Paired axial CT (left) and PSMA PET (right), [18F]PSMA-1007 tracer.
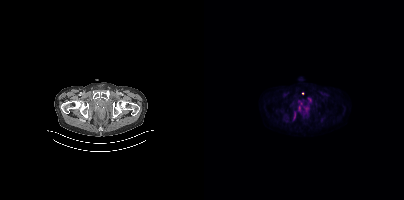
Coordinates are pixels of the whole 404×200 image, on the PET (right) panel. (showing 4 of 6 foci) PSMA-avid tumor lesion bounding boxes (x0, y0)-(x1, y1): (293, 114)-(295, 118); (299, 106)-(300, 110). Small PSMA-avid foci (2 to 4 PET voxels across) near (center x, center y): (309, 99); (306, 108).